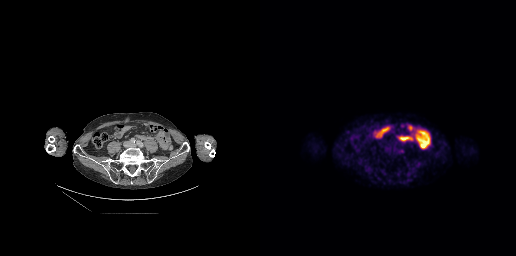
Coordinates are pixels of the whole 516×256 image, on the PET (right) panel. PSMA-avid tumor lesion bounding box (x0,y0,x1,y1): [400,149,404,152]. Two-panel axial: CT | PSMA PET, [18F]PSMA-1007 tracer. Acquired on GE Discovery 690. Slice 94 of 263. PET matrix 256×256, 2.7 mm in-plane voxel size.